Two-panel axial: CT | PSMA PET, 18F tracer. Slice 340 of 425. PET matrix 200×200, 4.1 mm in-plane voxel size.
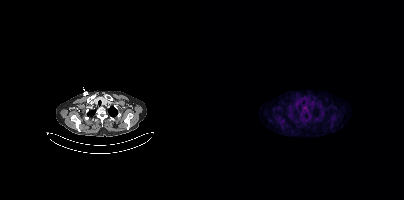
Only PSMA-avid lesion pieces thinner than 2 PET voxels on this slice (not listed).